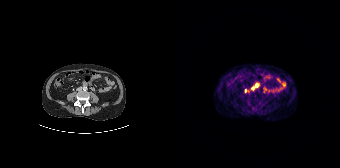
Coordinates are pixels of the whole 340×168 image, on the PET (right) panel. PSMA-avid tumor lesion bounding box (x0, y0)-(x1, y1): (251, 83)-(259, 90). Small PSMA-avid focus (2 to 4 PET voxels across) near (center x, center y): (245, 90).